- Paired axial CT (left) and PSMA PET (right), 18F tracer
- slice 101 of 454
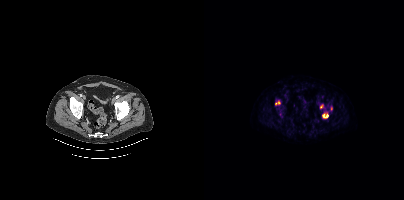
Findings: Coordinates are pixels of the whole 404×200 image, on the PET (right) panel. PSMA-avid tumor lesion bounding boxes (x0, y0)-(x1, y1): (322, 113)-(328, 118) / (275, 101)-(280, 105) / (320, 104)-(323, 108). Small PSMA-avid focus (2 to 4 PET voxels across) near (center x, center y): (331, 108).